Technique: Two-panel axial: CT | PSMA PET, [18F]PSMA-1007 tracer. acquired on Siemens Biograph mCT Flow 20.
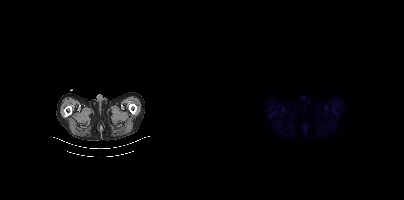
Findings: No tumor lesions annotated on this slice.